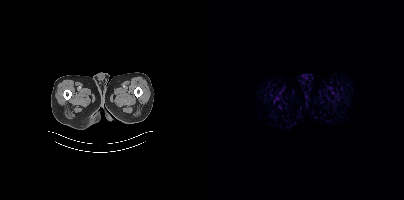
- Two-panel axial: CT | PSMA PET, 18F-PSMA tracer
- PET matrix 200×200, 4.1 mm in-plane voxel size
Findings: Negative for PSMA-avid disease on this slice.